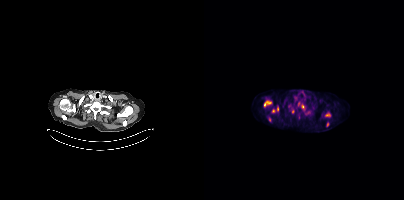
Findings: Coordinates are pixels of the whole 404×200 image, on the PET (right) panel. PSMA-avid tumor lesion bounding boxes (x1, y1, x2, y2): x1=264 y1=101 x2=271 y2=106 / x1=325 y1=113 x2=330 y2=116 / x1=301 y1=104 x2=304 y2=108. Small PSMA-avid foci (2 to 4 PET voxels across) near (center x, center y): (273, 110) / (277, 108) / (327, 124) / (292, 111) / (298, 103) / (269, 119).
Technique: Two-panel axial: CT | PSMA PET, 18F tracer.